Technique: Paired axial CT (left) and PSMA PET (right), 68Ga-PSMA tracer. slice position z = -1054 mm.
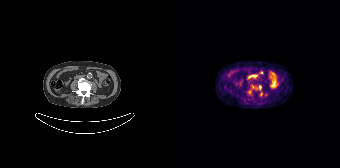
Findings: Coordinates are pixels of the whole 340×168 image, on the PET (right) panel. PSMA-avid tumor lesion bounding box (x0, y0)-(x1, y1): (256, 85)-(261, 89). Small PSMA-avid foci (2 to 4 PET voxels across) near (center x, center y): (261, 72) / (253, 86) / (249, 92) / (261, 94) / (266, 94).